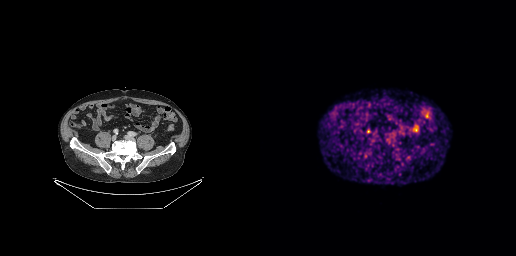
modality: PSMA PET/CT | tracer: 68Ga-PSMA | view: axial
This slice has no annotated PSMA-avid lesion.